Technique: Two-panel axial: CT | PSMA PET, [18F]PSMA-1007 tracer. acquired on Siemens Biograph mCT Flow 20. slice 358 of 395.
Note: Facial anatomy redacted by setting a rectangular region of the head to black.
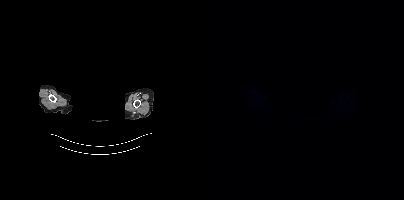
Findings: This slice has no annotated PSMA-avid lesion.